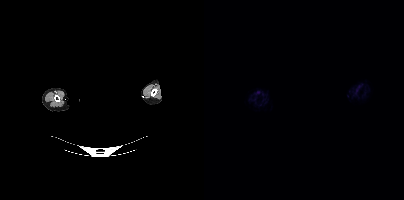
modality: PSMA PET/CT | tracer: [18F]PSMA-1007 | view: axial | PET matrix: 200×200 | deidentification: rectangular block over head set to black
No tumor lesions annotated on this slice.